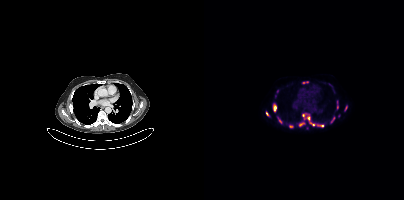
Findings: Coordinates are pixels of the whole 404×200 image, on the PET (right) panel. (showing 12 of 15 foci) PSMA-avid tumor lesion bounding boxes (x0,y0,x1,y1): [302,114,309,119] [298,122,303,126] [318,124,324,127] [274,105,276,110] [289,125,293,127] [344,106,347,110] [331,117,334,122] [303,81,308,83] [278,118,281,122]. Small PSMA-avid foci (2 to 4 PET voxels across) near (center x, center y): (337, 106) (266, 113) (313, 124).
Technique: Paired axial CT (left) and PSMA PET (right), 18F tracer. PET matrix 200×200, 4.1 mm in-plane voxel size.